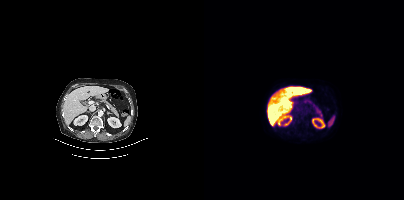
This slice has no annotated PSMA-avid lesion.